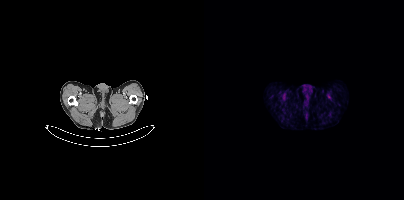
No PSMA-avid tumor lesions on this slice.
modality: PSMA PET/CT | tracer: 18F-PSMA | view: axial | PET matrix: 200×200